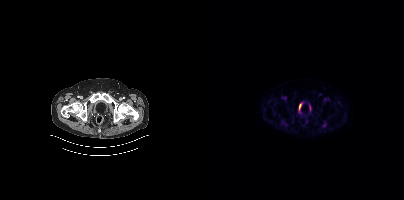
{"modality":"PSMA PET/CT","view":"axial","tracer":"18F","image_size":[404,200],"boxes_on":"pet_panel","coord_format":"x0,y0,x1,y1","psma_avid_lesions":false}